- Two-panel axial: CT | PSMA PET, 18F-PSMA tracer
- acquired on Siemens Biograph mCT Flow 20
- slice position z = -330 mm
- PET matrix 200×200, 4.1 mm in-plane voxel size
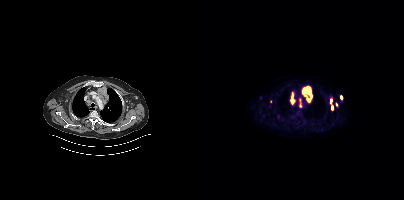
Findings: Coordinates are pixels of the whole 404×200 image, on the PET (right) panel. PSMA-avid tumor lesion bounding boxes (x1, y1, x2, y2): x1=302 y1=86 x2=312 y2=102 / x1=290 y1=92 x2=295 y2=104 / x1=299 y1=98 x2=301 y2=107 / x1=340 y1=95 x2=343 y2=99 / x1=331 y1=105 x2=333 y2=110 / x1=330 y1=99 x2=332 y2=103. Small PSMA-avid foci (2 to 4 PET voxels across) near (center x, center y): (337, 104) / (270, 101).